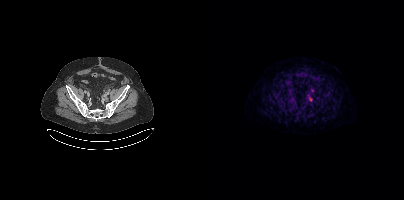
Left: CT. Right: PSMA PET, same axial level, [18F]PSMA-1007 tracer. Acquired on Siemens Biograph mCT Flow 20. Coordinates are pixels of the whole 404×200 image, on the PET (right) panel. Small PSMA-avid foci (2 to 4 PET voxels across) near (center x, center y): (311, 112); (309, 99).